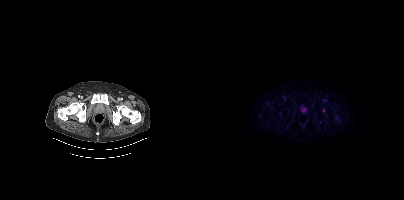
- Two-panel axial: CT | PSMA PET, [18F]PSMA-1007 tracer
- acquired on Siemens Biograph mCT Flow 20
- PET matrix 200×200, 4.1 mm in-plane voxel size
Findings: Coordinates are pixels of the whole 404×200 image, on the PET (right) panel. Small PSMA-avid focus (2 to 4 PET voxels across) near (center x, center y): (323, 110).